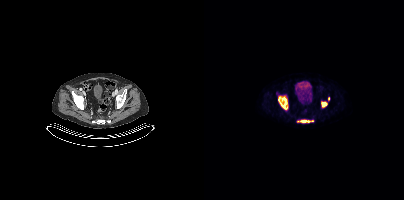
Coordinates are pixels of the whole 404×200 image, on the PET (right) panel. (showing 3 of 6 foci) PSMA-avid tumor lesion bounding boxes (x0,y0,x1,y1): [278,96,287,109], [300,120,310,122], [321,102,326,106].